Face de-identified by blanking a block of the head.
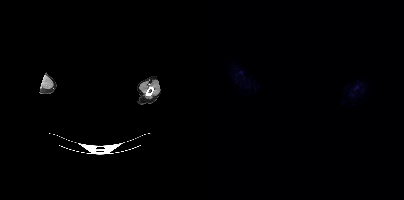
No PSMA-avid tumor lesions on this slice.